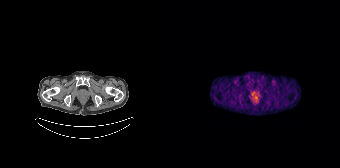
{"modality":"PSMA PET/CT","view":"axial","tracer":"68Ga-PSMA","image_size":[340,168],"boxes_on":"pet_panel","coord_format":"x0,y0,x1,y1","lesion_bboxes":[],"small_foci_centers":[[253,93]]}